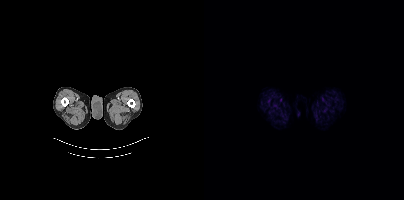
Negative for PSMA-avid disease on this slice.
modality: PSMA PET/CT | tracer: [18F]PSMA-1007 | view: axial